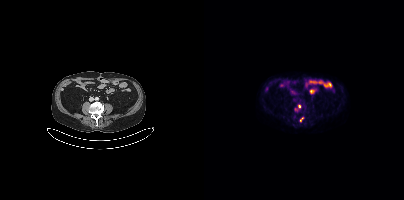
modality: PSMA PET/CT | tracer: 18F | view: axial | PET matrix: 200×200
Coordinates are pixels of the whole 404×200 image, on the PET (right) panel. PSMA-avid tumor lesion bounding box (x0, y0)-(x1, y1): (300, 117)-(303, 121). Small PSMA-avid focus (2 to 4 PET voxels across) near (center x, center y): (299, 106).